Technique: Paired axial CT (left) and PSMA PET (right), 18F tracer.
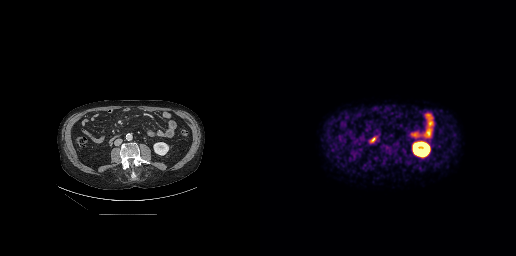
Findings: This slice has no annotated PSMA-avid lesion.